Technique: Two-panel axial: CT | PSMA PET, [18F]PSMA-1007 tracer. slice 130 of 299.
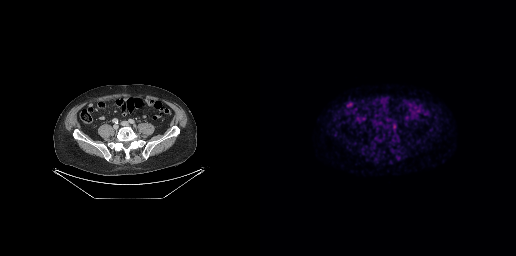
Findings: Coordinates are pixels of the whole 516×256 image, on the PET (right) panel. PSMA-avid tumor lesion bounding box (x0,y0,x1,y1): [393,124,395,128].